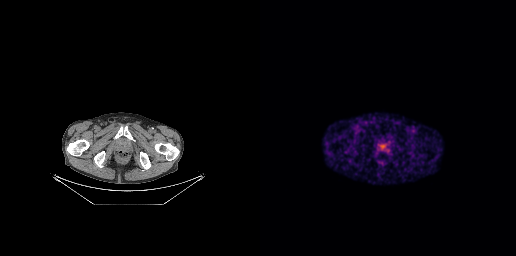
Coordinates are pixels of the whole 516×256 image, on the PET (right) panel. PSMA-avid tumor lesion bounding box (x0,y0,x1,y1): [380,143,386,148].